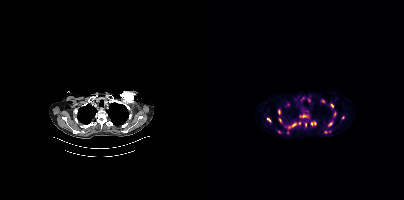
{"modality":"PSMA PET/CT","view":"axial","tracer":"18F","image_size":[404,200],"boxes_on":"pet_panel","coord_format":"x0,y0,x1,y1","partial":true,"lesion_bboxes":[[285,122,300,129],[300,114,307,117],[267,117,271,122],[311,122,315,125],[278,109,280,114],[279,118,282,122],[328,122,332,126]],"small_foci_centers":[[331,105],[305,124],[323,101],[279,132],[334,114],[343,117],[288,104],[325,131]]}